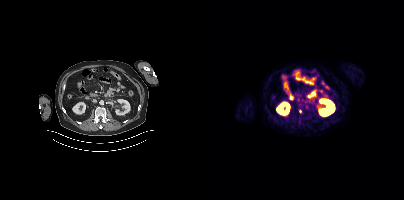
Only PSMA-avid lesion pieces thinner than 2 PET voxels on this slice (not listed).
modality: PSMA PET/CT | tracer: 68Ga-PSMA | view: axial